Left: CT. Right: PSMA PET, same axial level, 18F-PSMA tracer. Slice 303 of 403. PET matrix 200×200, 4.1 mm in-plane voxel size.
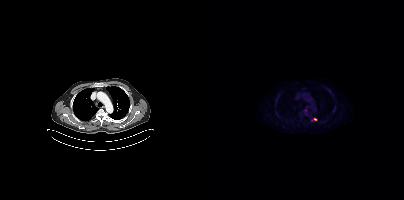
Coordinates are pixels of the whole 404×200 image, on the PET (right) panel. PSMA-avid tumor lesion bounding boxes:
| # | x0 | y0 | x1 | y1 |
|---|---|---|---|---|
| 1 | 311 | 118 | 316 | 121 |
Small PSMA-avid focus (2 to 4 PET voxels across) near (center x, center y): (332, 95).